modality: PSMA PET/CT | tracer: 68Ga | view: axial | PET matrix: 200×200
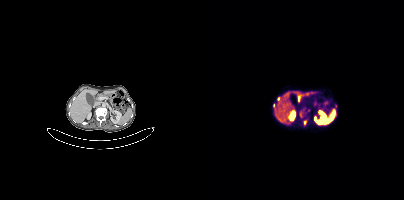
Coordinates are pixels of the whole 404×200 image, on the PET (right) panel. (showing 3 of 5 foci) Small PSMA-avid foci (2 to 4 PET voxels across) near (center x, center y): (304, 122), (278, 98), (273, 105).